- Two-panel axial: CT | PSMA PET, 18F tracer
- acquired on Siemens Biograph mCT Flow 20
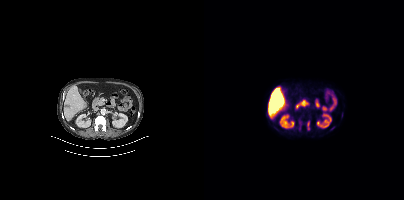
Findings: Coordinates are pixels of the whole 404×200 image, on the PET (right) panel. (showing 2 of 3 foci) PSMA-avid tumor lesion bounding box (x0,y0,x1,y1): [307,120,309,130]. Small PSMA-avid focus (2 to 4 PET voxels across) near (center x, center y): (300, 122).